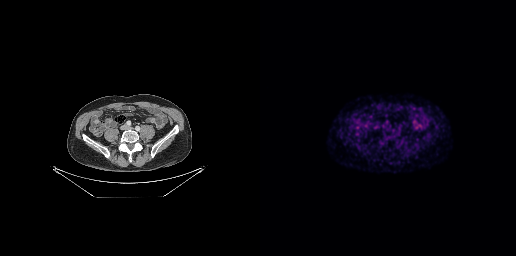
Negative for PSMA-avid disease on this slice.